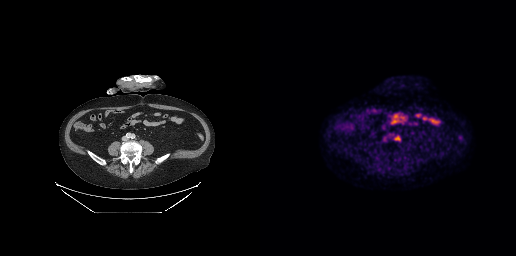
Technique: Paired axial CT (left) and PSMA PET (right), 18F-PSMA tracer. slice 137 of 299.
Findings: Coordinates are pixels of the whole 516×256 image, on the PET (right) panel. PSMA-avid tumor lesion bounding box (x0,y0,x1,y1): [394,136,400,140].